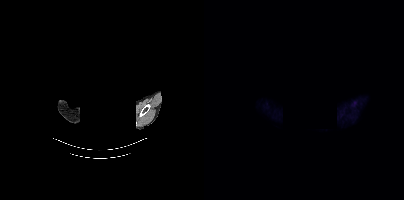
Face de-identified by blanking a block of the head. Left: CT. Right: PSMA PET, same axial level, 18F-PSMA tracer. Acquired on Siemens Biograph mCT Flow 20. Slice 371 of 411. PET matrix 200×200, 4.1 mm in-plane voxel size. Negative for PSMA-avid disease on this slice.